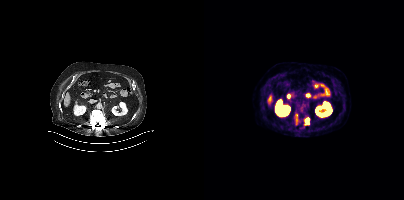
Technique: Left: CT. Right: PSMA PET, same axial level, 18F-PSMA tracer. acquired on Siemens Biograph mCT Flow 20.
Findings: Coordinates are pixels of the whole 404×200 image, on the PET (right) panel. (showing 2 of 3 foci) PSMA-avid tumor lesion bounding boxes (x0, y0)-(x1, y1): (295, 115)-(298, 124); (306, 118)-(309, 124).